Paired axial CT (left) and PSMA PET (right), 18F-PSMA tracer.
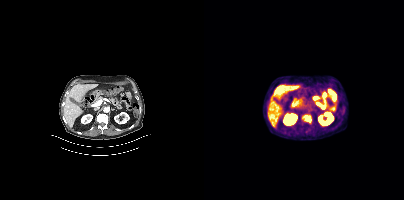
Coordinates are pixels of the whole 404×200 image, on the PET (right) panel. PSMA-avid tumor lesion bounding boxes:
| # | x0 | y0 | x1 | y1 |
|---|---|---|---|---|
| 1 | 303 | 115 | 311 | 122 |